modality: PSMA PET/CT | tracer: 68Ga-PSMA | view: axial
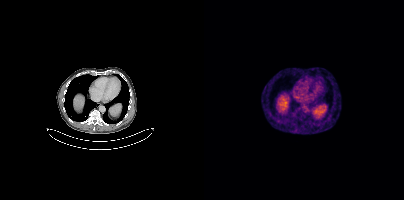
No PSMA-avid tumor lesions on this slice.